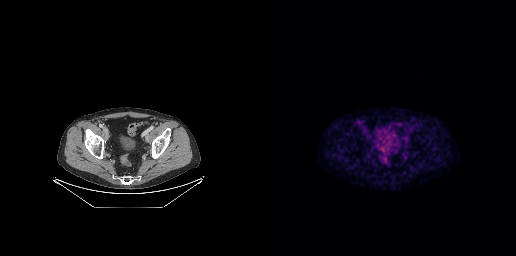
modality: PSMA PET/CT | tracer: 18F-PSMA | view: axial
No PSMA-avid tumor lesions on this slice.